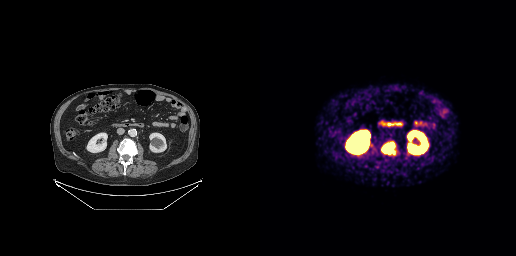
modality: PSMA PET/CT | tracer: 68Ga | view: axial | PET matrix: 256×256
Coordinates are pixels of the whole 516×256 image, on the PET (right) panel. PSMA-avid tumor lesion bounding box (x0,y0,x1,y1): [382,142,394,154].